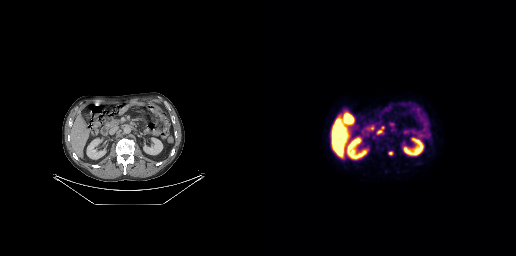
- Two-panel axial: CT | PSMA PET, 18F tracer
- slice position z = -421 mm
- PET matrix 256×256, 2.7 mm in-plane voxel size
Findings: Coordinates are pixels of the whole 516×256 image, on the PET (right) panel. PSMA-avid tumor lesion bounding boxes (x0,y0,x1,y1): [377,126,384,134] [388,151,392,155].